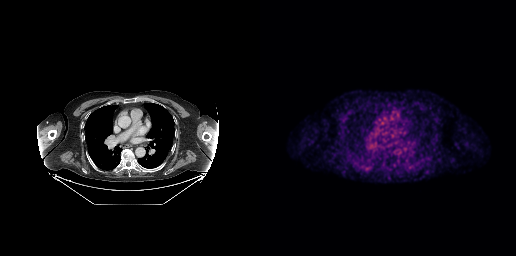
{"image_size":[516,256],"boxes_on":"pet_panel","coord_format":"x0,y0,x1,y1","psma_avid_lesions":false,"modality":"PSMA PET/CT","view":"axial","tracer":"[18F]PSMA-1007"}